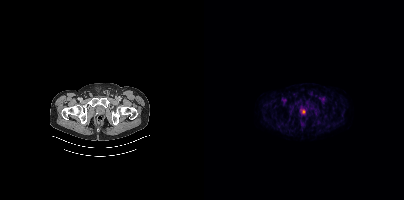
Coordinates are pixels of the whole 404×200 image, on the PET (right) panel. PSMA-avid tumor lesion bounding box (x0, y0)-(x1, y1): (301, 109)-(305, 113).